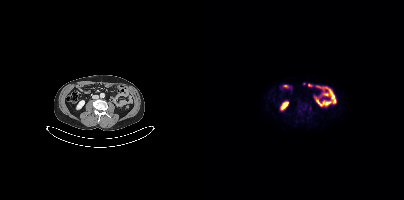
{"modality":"PSMA PET/CT","view":"axial","tracer":"18F","image_size":[404,200],"boxes_on":"pet_panel","coord_format":"x0,y0,x1,y1","lesion_bboxes":[],"small_foci_centers":[[310,108]]}